Left: CT. Right: PSMA PET, same axial level, 18F tracer. Acquired on Siemens Biograph mCT Flow 20. Slice 205 of 344. PET matrix 200×200, 4.1 mm in-plane voxel size.
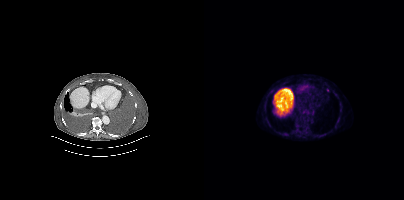
Coordinates are pixels of the whole 404×200 image, on the PET (right) panel. Small PSMA-avid focus (2 to 4 PET voxels across) near (center x, center y): (313, 110).